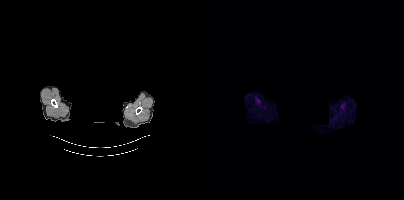
{"modality":"PSMA PET/CT","view":"axial","tracer":"18F-PSMA","image_size":[404,200],"boxes_on":"pet_panel","coord_format":"x0,y0,x1,y1","psma_avid_lesions":false,"redaction":"privacy mask over head"}